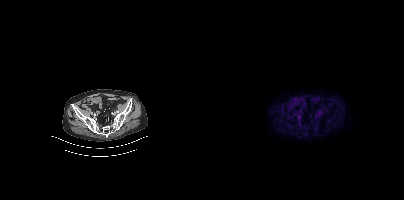
Negative for PSMA-avid disease on this slice.